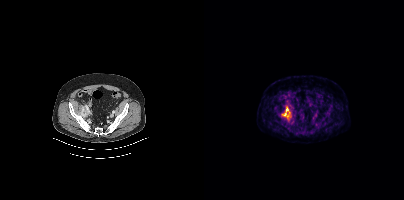
Left: CT. Right: PSMA PET, same axial level, [18F]PSMA-1007 tracer. Acquired on Siemens Biograph mCT Flow 20.
Coordinates are pixels of the whole 404×200 image, on the PET (right) panel. PSMA-avid tumor lesion bounding boxes:
| # | x0 | y0 | x1 | y1 |
|---|---|---|---|---|
| 1 | 281 | 106 | 291 | 120 |